Paired axial CT (left) and PSMA PET (right), 18F tracer. Slice position z = -548 mm.
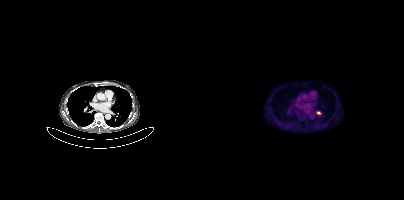
Coordinates are pixels of the whole 404×200 image, on the PET (right) panel. Small PSMA-avid focus (2 to 4 PET voxels across) near (center x, center y): (318, 112).